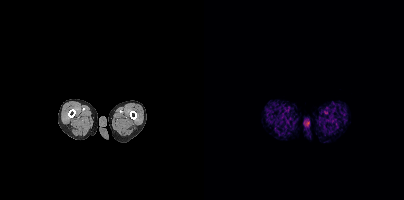
Technique: Left: CT. Right: PSMA PET, same axial level, [18F]PSMA-1007 tracer. slice position z = -536 mm. PET matrix 200×200, 4.1 mm in-plane voxel size.
Findings: No PSMA-avid tumor lesions on this slice.